Technique: Paired axial CT (left) and PSMA PET (right), 18F-PSMA tracer. acquired on GE Discovery 690. slice 167 of 263. PET matrix 256×256, 2.7 mm in-plane voxel size.
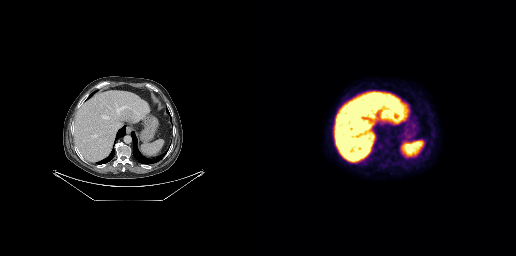
Findings: No tumor lesions annotated on this slice.